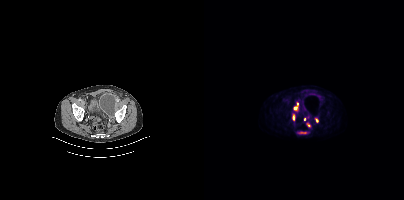
{"image_size":[404,200],"boxes_on":"pet_panel","coord_format":"x0,y0,x1,y1","partial":true,"lesion_bboxes":[[294,102,298,110],[292,115,294,120]],"small_foci_centers":[[308,124],[316,120]],"modality":"PSMA PET/CT","view":"axial","tracer":"18F"}